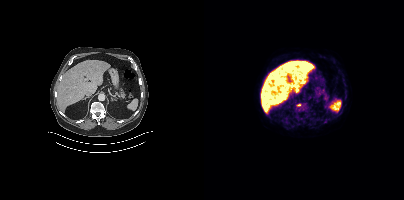
Findings: Coordinates are pixels of the whole 404×200 image, on the PET (right) panel. Small PSMA-avid focus (2 to 4 PET voxels across) near (center x, center y): (298, 104).
- Left: CT. Right: PSMA PET, same axial level, 18F tracer
- PET matrix 200×200, 4.1 mm in-plane voxel size